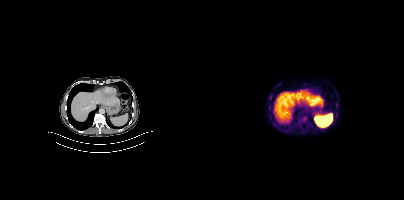
{"modality":"PSMA PET/CT","view":"axial","tracer":"18F","image_size":[404,200],"boxes_on":"pet_panel","coord_format":"x0,y0,x1,y1","lesion_bboxes":[[302,117,306,121]]}